Facial anatomy redacted by setting a rectangular region of the head to black.
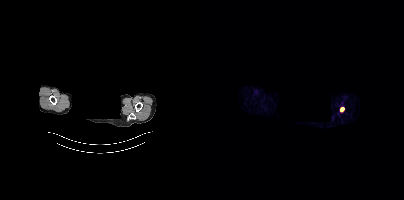
Coordinates are pixels of the whole 404×200 image, on the PET (right) panel. Small PSMA-avid focus (2 to 4 PET voxels across) near (center x, center y): (342, 109).